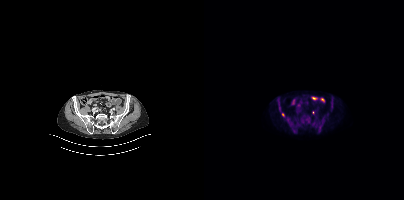
Findings: Coordinates are pixels of the whole 404×200 image, on the PET (right) panel. (showing 1 of 2 foci) Small PSMA-avid focus (2 to 4 PET voxels across) near (center x, center y): (282, 114).
Technique: Two-panel axial: CT | PSMA PET, 18F tracer. slice 113 of 401.